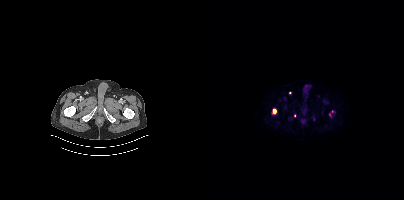
Paired axial CT (left) and PSMA PET (right), 18F-PSMA tracer. PET matrix 200×200, 4.1 mm in-plane voxel size. Coordinates are pixels of the whole 404×200 image, on the PET (right) panel. (showing 4 of 5 foci) PSMA-avid tumor lesion bounding box (x0,y0,x1,y1): [272,108,276,114]. Small PSMA-avid foci (2 to 4 PET voxels across) near (center x, center y): (290, 92); (294, 115); (329, 114).